Left: CT. Right: PSMA PET, same axial level, 68Ga-PSMA tracer. Slice position z = -980 mm. PET matrix 168×168, 4.1 mm in-plane voxel size.
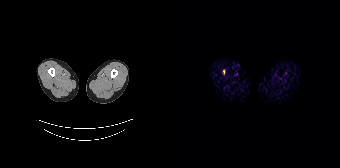
Coordinates are pixels of the whole 340×168 image, on the PET (right) panel. Small PSMA-avid focus (2 to 4 PET voxels across) near (center x, center y): (223, 71).